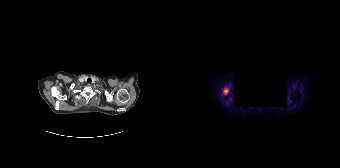
{"modality":"PSMA PET/CT","view":"axial","tracer":"[68Ga]Ga-PSMA-11","image_size":[340,168],"boxes_on":"pet_panel","coord_format":"x0,y0,x1,y1","partial":true,"lesion_bboxes":[],"small_foci_centers":[[226,90]],"deidentification":"rectangular block set to black"}